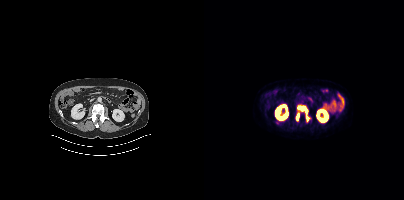
- Left: CT. Right: PSMA PET, same axial level, 18F-PSMA tracer
- slice 187 of 444
Findings: Coordinates are pixels of the whole 404×200 image, on the PET (right) panel. PSMA-avid tumor lesion bounding boxes (x0, y0)-(x1, y1): (297, 106)-(309, 121) / (296, 113)-(299, 120).